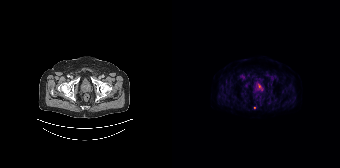
Two-panel axial: CT | PSMA PET, 18F-PSMA tracer. Acquired on Siemens Biograph 64-4R TruePoint. Coordinates are pixels of the whole 340×168 image, on the PET (right) panel. Small PSMA-avid focus (2 to 4 PET voxels across) near (center x, center y): (254, 107).